Left: CT. Right: PSMA PET, same axial level, 18F tracer. Acquired on GE Discovery 690. Slice position z = -740 mm.
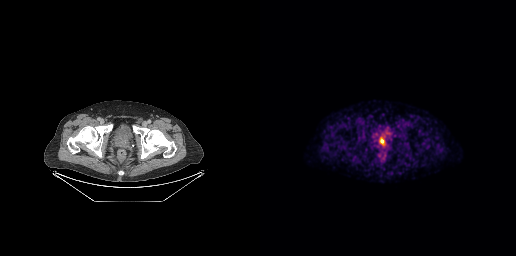
Only PSMA-avid lesion pieces thinner than 2 PET voxels on this slice (not listed).